Technique: Two-panel axial: CT | PSMA PET, 18F-PSMA tracer. slice 136 of 421.
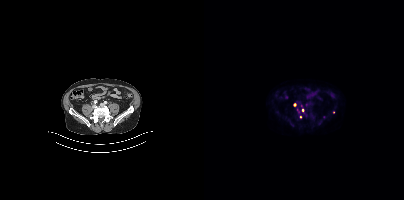
Findings: Coordinates are pixels of the whole 404×200 image, on the PET (right) panel. (showing 2 of 4 foci) Small PSMA-avid foci (2 to 4 PET voxels across) near (center x, center y): (294, 104) | (302, 110).